- Paired axial CT (left) and PSMA PET (right), 18F-PSMA tracer
- slice 155 of 429
- PET matrix 200×200, 4.1 mm in-plane voxel size
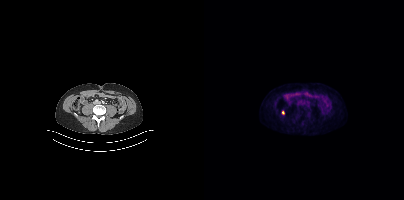
Findings: Coordinates are pixels of the whole 404×200 image, on the PET (right) panel. Small PSMA-avid focus (2 to 4 PET voxels across) near (center x, center y): (282, 112).